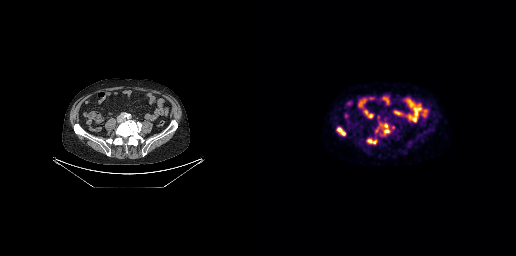
modality: PSMA PET/CT | tracer: 18F-PSMA | view: axial
Coordinates are pixels of the whole 516×256 image, on the PET (right) panel. (showing 5 of 6 foci) PSMA-avid tumor lesion bounding boxes (x0,y0,x1,y1): [380,123,390,134] [337,127,345,135] [367,139,376,144]. Small PSMA-avid foci (2 to 4 PET voxels across) near (center x, center y): (376, 130) (393, 127).